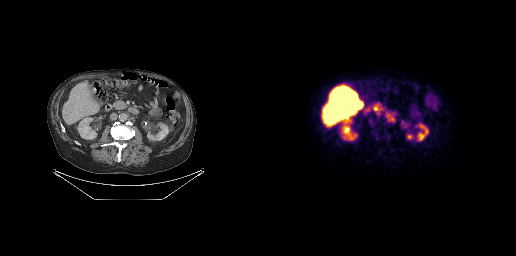
Paired axial CT (left) and PSMA PET (right), [18F]PSMA-1007 tracer. Acquired on GE Discovery 690. Slice position z = -524 mm. PET matrix 256×256, 2.7 mm in-plane voxel size. Coordinates are pixels of the whole 516×256 image, on the PET (right) panel. PSMA-avid tumor lesion bounding box (x0,y0,x1,y1): [386,113,394,121].